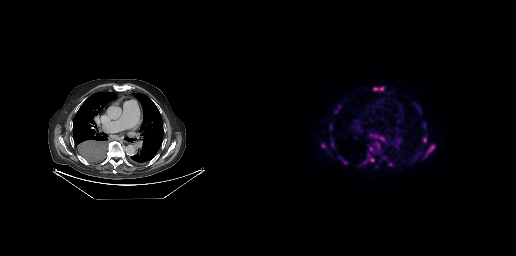
Findings: Coordinates are pixels of the whole 516×256 image, on the PET (right) panel. (showing 9 of 10 foci) PSMA-avid tumor lesion bounding box (x0,y0,x1,y1): [429,146,433,151]. Small PSMA-avid foci (2 to 4 PET voxels across) near (center x, center y): (322, 145) (424, 139) (332, 144) (372, 160) (375, 88) (382, 138) (371, 149) (381, 88).
- Two-panel axial: CT | PSMA PET, 18F tracer
- acquired on GE Discovery 690
- PET matrix 256×256, 2.7 mm in-plane voxel size